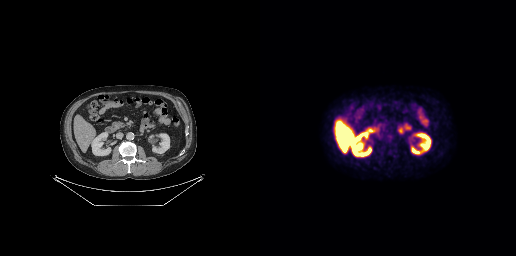
Left: CT. Right: PSMA PET, same axial level, 18F tracer. Slice 127 of 263. This slice has no annotated PSMA-avid lesion.